Two-panel axial: CT | PSMA PET, [68Ga]Ga-PSMA-11 tracer. Acquired on GE Discovery 690. PET matrix 256×256, 2.7 mm in-plane voxel size.
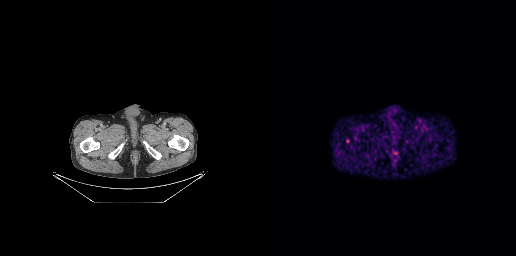
Coordinates are pixels of the whole 516×256 image, on the PET (right) panel. Small PSMA-avid focus (2 to 4 PET voxels across) near (center x, center y): (347, 141).